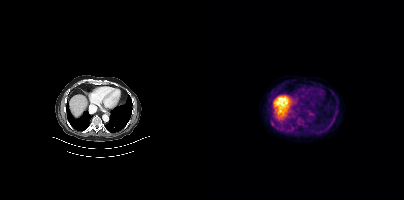
{"modality":"PSMA PET/CT","view":"axial","tracer":"[18F]PSMA-1007","image_size":[404,200],"boxes_on":"pet_panel","coord_format":"x0,y0,x1,y1","psma_avid_lesions":false}